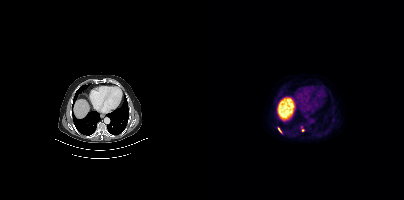
{"modality":"PSMA PET/CT","view":"axial","tracer":"[18F]PSMA-1007","image_size":[404,200],"boxes_on":"pet_panel","coord_format":"x0,y0,x1,y1","lesion_bboxes":[[278,127,282,133]],"small_foci_centers":[[303,130]]}